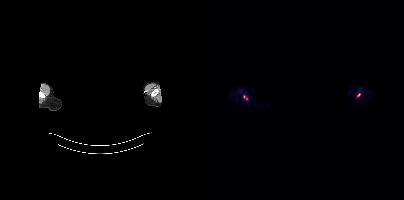
- Left: CT. Right: PSMA PET, same axial level, 18F-PSMA tracer
- acquired on Siemens Biograph mCT Flow 20
- PET matrix 200×200, 4.1 mm in-plane voxel size
- the face region was removed for patient privacy by blanking a rectangle over the head
Findings: Coordinates are pixels of the whole 404×200 image, on the PET (right) panel. (showing 2 of 3 foci) Small PSMA-avid foci (2 to 4 PET voxels across) near (center x, center y): (359, 95), (246, 98).